- Two-panel axial: CT | PSMA PET, 18F tracer
- acquired on Siemens Biograph mCT Flow 20
- slice 35 of 389
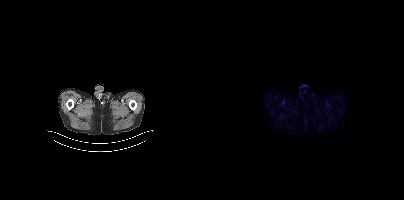
Findings: This slice has no annotated PSMA-avid lesion.